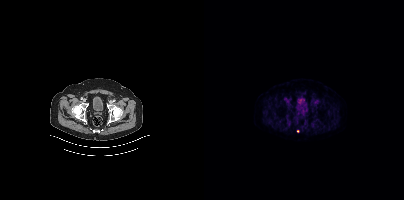
Technique: Paired axial CT (left) and PSMA PET (right), 18F tracer. acquired on Siemens Biograph mCT Flow 20. PET matrix 200×200, 4.1 mm in-plane voxel size.
Findings: Only PSMA-avid lesion pieces thinner than 2 PET voxels on this slice (not listed).